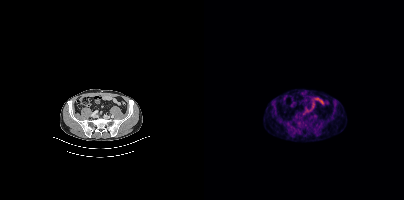
Negative for PSMA-avid disease on this slice.